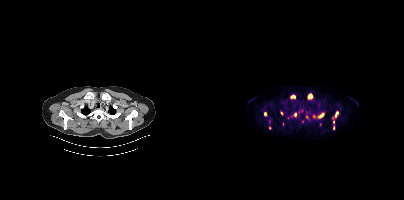
Coordinates are pixels of the whole 404×200 image, on the PET (right) panel. (showing 11 of 13 foci) PSMA-avid tumor lesion bounding boxes (x0, y0)-(x1, y1): (307, 93)-(313, 99); (317, 113)-(324, 118); (332, 111)-(338, 118); (291, 95)-(295, 98). Small PSMA-avid foci (2 to 4 PET voxels across) near (center x, center y): (265, 113); (295, 114); (314, 116); (306, 117); (281, 113); (333, 128); (333, 121). Paired axial CT (left) and PSMA PET (right), 18F tracer. Slice position z = -402 mm.